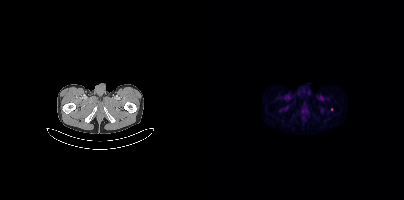
{"modality":"PSMA PET/CT","view":"axial","tracer":"18F-PSMA","image_size":[404,200],"boxes_on":"pet_panel","coord_format":"x0,y0,x1,y1","lesion_bboxes":[],"small_foci_centers":[[331,109]]}